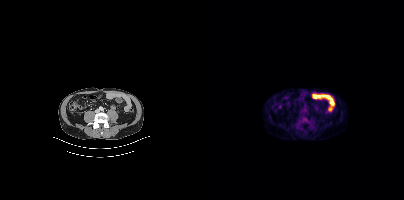
{"modality":"PSMA PET/CT","view":"axial","tracer":"[18F]PSMA-1007","image_size":[404,200],"boxes_on":"pet_panel","coord_format":"x0,y0,x1,y1","lesion_bboxes":[[302,116,312,125]]}